Technique: Paired axial CT (left) and PSMA PET (right), [68Ga]Ga-PSMA-11 tracer. slice 179 of 409. PET matrix 200×200, 4.1 mm in-plane voxel size.
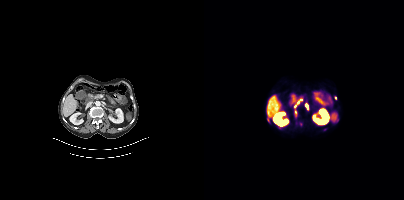
Findings: Coordinates are pixels of the whole 404×200 image, on the PET (right) panel. (showing 8 of 9 foci) PSMA-avid tumor lesion bounding boxes (x1, y1, x2, y2): x1=295 y1=99 x2=302 y2=107 | x1=305 y1=104 x2=308 y2=109 | x1=299 y1=122 x2=302 y2=126 | x1=267 y1=118 x2=269 y2=122. Small PSMA-avid foci (2 to 4 PET voxels across) near (center x, center y): (324, 129) | (337, 118) | (295, 112) | (335, 97).